Left: CT. Right: PSMA PET, same axial level, 18F-PSMA tracer. Acquired on Siemens Biograph mCT Flow 20. PET matrix 200×200, 4.1 mm in-plane voxel size.
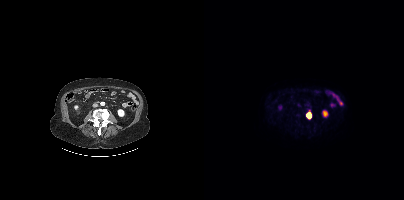
Coordinates are pixels of the whole 404×200 image, on the PET (right) panel. PSMA-avid tumor lesion bounding box (x0, y0)-(x1, y1): (306, 112)-(311, 118).